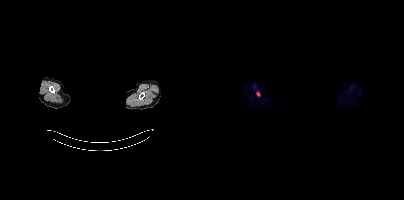
Technique: Two-panel axial: CT | PSMA PET, 18F tracer.
Note: Privacy masking over the head, with the pixels inside a rectangle set to black.
Findings: Coordinates are pixels of the whole 404×200 image, on the PET (right) panel. Small PSMA-avid focus (2 to 4 PET voxels across) near (center x, center y): (257, 93).